De-identified by setting a box covering the face to black before release. Paired axial CT (left) and PSMA PET (right), 18F tracer. Slice 394 of 427. PET matrix 200×200, 4.1 mm in-plane voxel size.
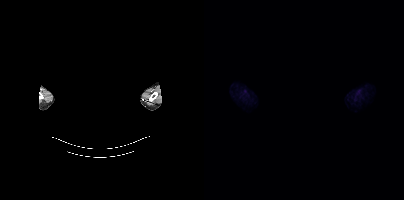
No tumor lesions annotated on this slice.